modality: PSMA PET/CT | tracer: 18F-PSMA | view: axial
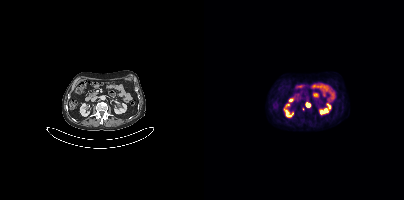
Coordinates are pixels of the whole 404×200 image, on the PET (right) panel. (showing 1 of 2 foci) PSMA-avid tumor lesion bounding box (x0,y0,x1,y1): [306,103,310,106].